Left: CT. Right: PSMA PET, same axial level, [18F]PSMA-1007 tracer. Slice position z = -1401 mm. PET matrix 200×200, 4.1 mm in-plane voxel size.
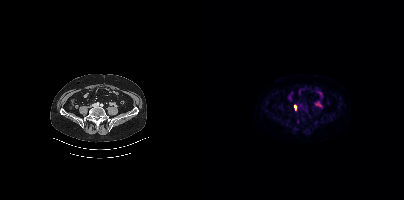
Coordinates are pixels of the whole 404×200 image, on the PET (right) panel. PSMA-avid tumor lesion bounding box (x1, y1, x2, y2): x1=294 y1=105 x2=296 y2=109.